Left: CT. Right: PSMA PET, same axial level, [68Ga]Ga-PSMA-11 tracer. Slice position z = -103 mm.
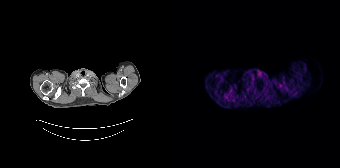
No tumor lesions annotated on this slice.